modality: PSMA PET/CT | tracer: 18F | view: axial | PET matrix: 200×200
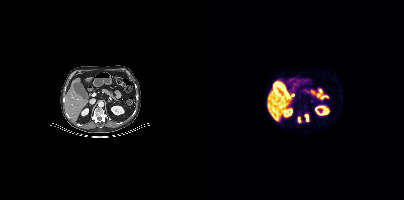
Coordinates are pixels of the whole 404×200 image, on the PET (right) panel. PSMA-avid tumor lesion bounding boxes (x0,y0,x1,y1): [305,115,308,121]; [298,117,301,122].